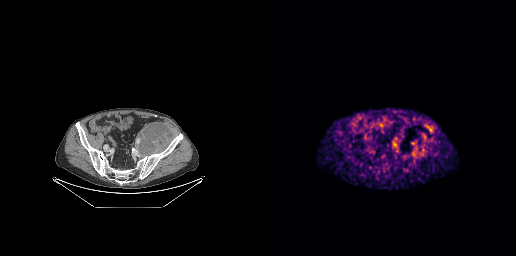
Left: CT. Right: PSMA PET, same axial level, 68Ga-PSMA tracer. Slice position z = -762 mm. Coordinates are pixels of the whole 516×256 image, on the PET (right) panel. PSMA-avid tumor lesion bounding box (x0,y0,x1,y1): [412,151,413,155].